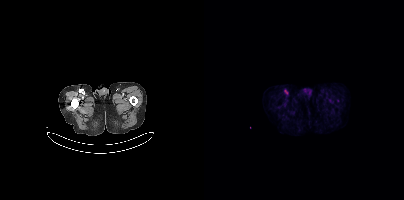
Technique: Left: CT. Right: PSMA PET, same axial level, [18F]PSMA-1007 tracer. acquired on Siemens Biograph mCT Flow 20. PET matrix 200×200, 4.1 mm in-plane voxel size.
Findings: Coordinates are pixels of the whole 404×200 image, on the PET (right) panel. (showing 1 of 2 foci) PSMA-avid tumor lesion bounding box (x1, y1, x2, y2): x1=284 y1=90 x2=287 y2=94.